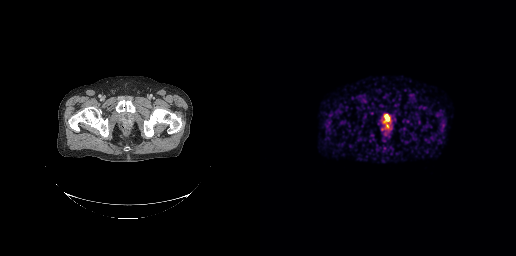
Coordinates are pixels of the whole 516×256 image, on the PET (right) panel. PSMA-avid tumor lesion bounding box (x0,y0,x1,y1): [384,114,389,121]. Small PSMA-avid focus (2 to 4 PET voxels across) near (center x, center y): (387, 126).